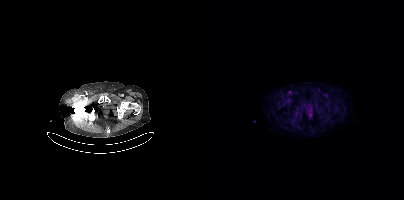
Left: CT. Right: PSMA PET, same axial level, [18F]PSMA-1007 tracer. Slice position z = -1540 mm. Coordinates are pixels of the whole 404×200 image, on the PET (right) panel. Small PSMA-avid foci (2 to 4 PET voxels across) near (center x, center y): (289, 92) (318, 89).